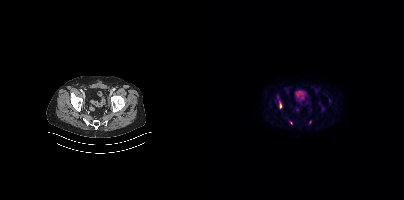
{"modality":"PSMA PET/CT","view":"axial","tracer":"18F-PSMA","image_size":[404,200],"boxes_on":"pet_panel","coord_format":"x0,y0,x1,y1","partial":true,"lesion_bboxes":[[279,102,282,108]]}